Technique: Left: CT. Right: PSMA PET, same axial level, [18F]PSMA-1007 tracer. slice 298 of 383. PET matrix 200×200, 4.1 mm in-plane voxel size.
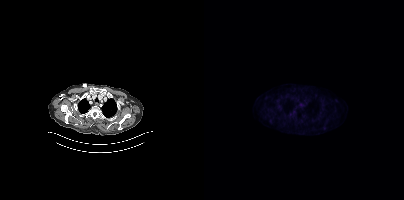
Findings: Negative for PSMA-avid disease on this slice.